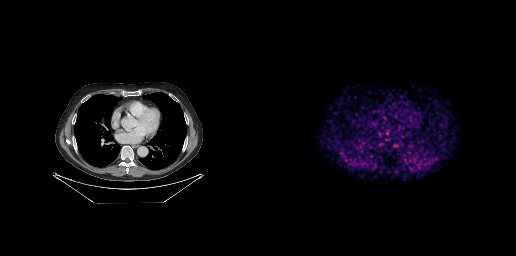
Left: CT. Right: PSMA PET, same axial level, [68Ga]Ga-PSMA-11 tracer. Slice 184 of 263. PET matrix 256×256, 2.7 mm in-plane voxel size. No PSMA-avid tumor lesions on this slice.